Two-panel axial: CT | PSMA PET, [18F]PSMA-1007 tracer. PET matrix 200×200, 4.1 mm in-plane voxel size.
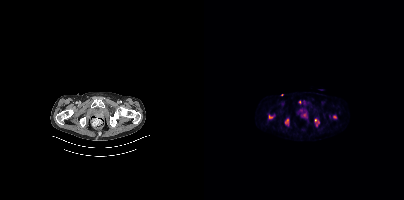
Coordinates are pixels of the whole 404×200 image, on the PET (right) panel. PSMA-avid tumor lesion bounding boxes (partial; 3 more foci not listed):
| # | x0 | y0 | x1 | y1 |
|---|---|---|---|---|
| 1 | 314 | 119 | 318 | 124 |
Small PSMA-avid focus (2 to 4 PET voxels across) near (center x, center y): (286, 120).